Technique: Left: CT. Right: PSMA PET, same axial level, [18F]PSMA-1007 tracer. slice 72 of 435.
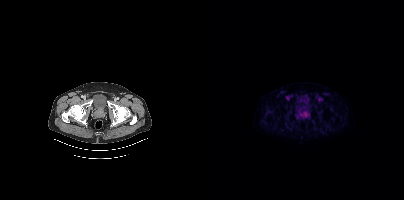
Findings: This slice has no annotated PSMA-avid lesion.